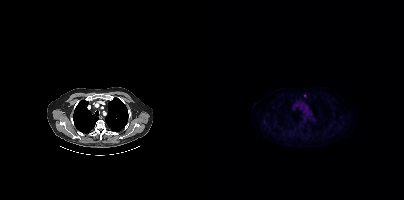
Coordinates are pixels of the whole 404×200 image, on the PET (right) panel. Small PSMA-avid focus (2 to 4 PET voxels across) near (center x, center y): (304, 95).